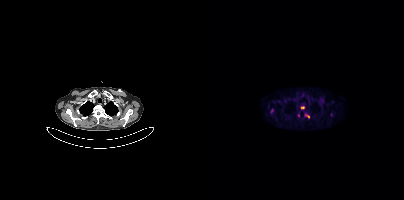
Coordinates are pixels of the whole 404×200 image, on the PET (right) panel. (showing 3 of 4 foci) PSMA-avid tumor lesion bounding boxes (x0,y0,x1,y1): [305,114,309,118]; [270,109,273,113]. Small PSMA-avid focus (2 to 4 PET voxels across) near (center x, center y): (302, 107).